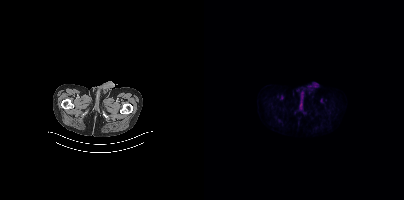
modality: PSMA PET/CT | tracer: 18F | view: axial
This slice has no annotated PSMA-avid lesion.